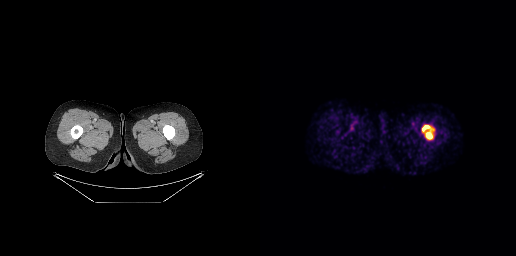
Technique: Paired axial CT (left) and PSMA PET (right), [68Ga]Ga-PSMA-11 tracer. slice 32 of 299. PET matrix 256×256, 2.7 mm in-plane voxel size.
Findings: Coordinates are pixels of the whole 516×256 image, on the PET (right) panel. PSMA-avid tumor lesion bounding box (x0,y0,x1,y1): [422,125,432,139].